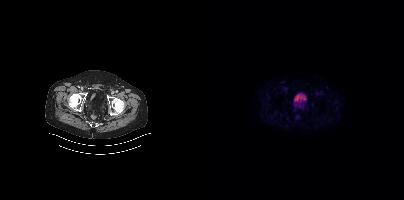
Two-panel axial: CT | PSMA PET, 18F-PSMA tracer. Acquired on Siemens Biograph mCT Flow 20. This slice has no annotated PSMA-avid lesion.